modality: PSMA PET/CT | tracer: 18F | view: axial
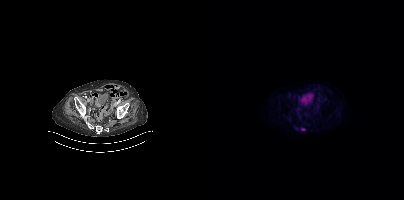
Coordinates are pixels of the whole 404×200 image, on the PET (right) panel. PSMA-avid tumor lesion bounding box (x0, y0)-(x1, y1): (301, 128)-(305, 130).